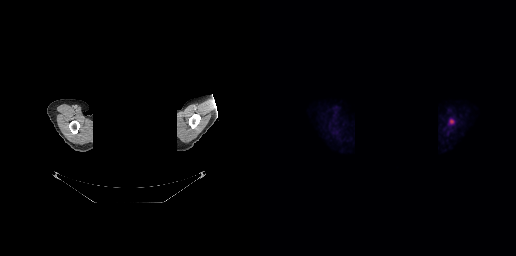
Coordinates are pixels of the whole 516×256 image, on the PET (right) panel. PSMA-avid tumor lesion bounding boxes:
| # | x0 | y0 | x1 | y1 |
|---|---|---|---|---|
| 1 | 449 | 118 | 454 | 124 |
Two-panel axial: CT | PSMA PET, [18F]PSMA-1007 tracer. PET matrix 256×256, 2.7 mm in-plane voxel size. The face region was removed for patient privacy by blanking a rectangle over the head.